- Two-panel axial: CT | PSMA PET, [18F]PSMA-1007 tracer
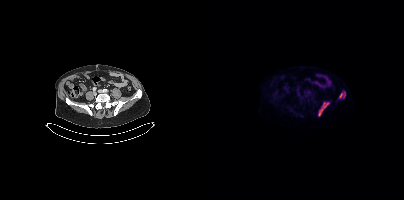
Findings: Coordinates are pixels of the whole 404×200 image, on the PET (right) panel. PSMA-avid tumor lesion bounding boxes (x0, y0)-(x1, y1): (318, 102)-(329, 116) | (339, 92)-(345, 98).